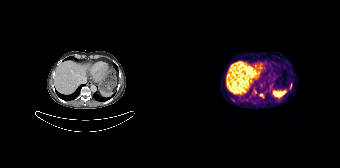
Left: CT. Right: PSMA PET, same axial level, 68Ga-PSMA tracer. Slice 126 of 195. PET matrix 168×168, 4.1 mm in-plane voxel size. Coordinates are pixels of the whole 340×168 image, on the PET (right) panel. PSMA-avid tumor lesion bounding box (x0, y0)-(x1, y1): (290, 83)-(292, 88).